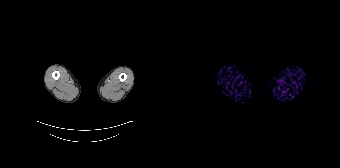
Technique: Paired axial CT (left) and PSMA PET (right), 68Ga tracer.
Findings: This slice has no annotated PSMA-avid lesion.